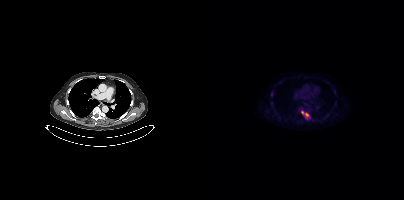
- Paired axial CT (left) and PSMA PET (right), [18F]PSMA-1007 tracer
Findings: Coordinates are pixels of the whole 404×200 image, on the PET (right) panel. (showing 1 of 2 foci) PSMA-avid tumor lesion bounding box (x1, y1, x2, y2): x1=301 y1=110 x2=308 y2=116.